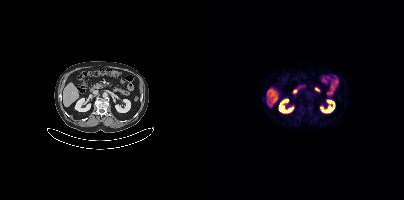
Paired axial CT (left) and PSMA PET (right), 18F-PSMA tracer. Acquired on Siemens Biograph mCT Flow 20. Negative for PSMA-avid disease on this slice.